modality: PSMA PET/CT | tracer: 18F | view: axial | PET matrix: 200×200
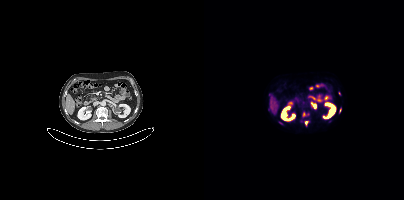
Coordinates are pixels of the whole 404×200 image, on the PET (right) panel. (showing 3 of 6 foci) PSMA-avid tumor lesion bounding box (x1, y1, x2, y2): x1=311 y1=102 x2=315 y2=108. Small PSMA-avid foci (2 to 4 PET voxels across) near (center x, center y): (306, 122) / (340, 110).